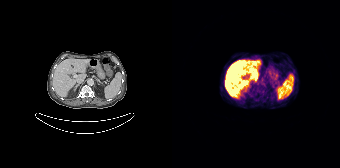
modality: PSMA PET/CT | tracer: 68Ga | view: axial
No tumor lesions annotated on this slice.